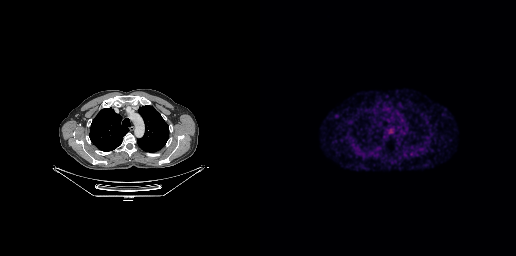
Left: CT. Right: PSMA PET, same axial level, 68Ga tracer. Acquired on GE Discovery 690. No PSMA-avid tumor lesions on this slice.